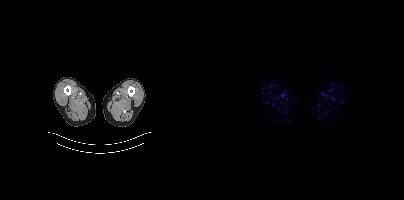
Negative for PSMA-avid disease on this slice.